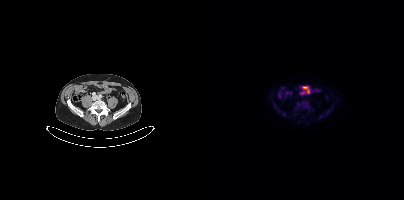
Two-panel axial: CT | PSMA PET, 18F tracer. Acquired on Siemens Biograph mCT Flow 20. Slice 134 of 435. PET matrix 200×200, 4.1 mm in-plane voxel size. No tumor lesions annotated on this slice.